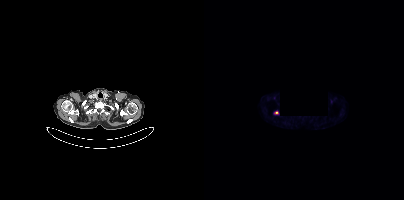
Coordinates are pixels of the whole 404×200 image, on the PET (right) panel. PSMA-avid tumor lesion bounding box (x0, y0)-(x1, y1): (274, 111)-(278, 114).
modality: PSMA PET/CT | tracer: 18F-PSMA | view: axial | PET matrix: 200×200 | redaction: rectangle blanked before release